Two-panel axial: CT | PSMA PET, 18F tracer. PET matrix 200×200, 4.1 mm in-plane voxel size.
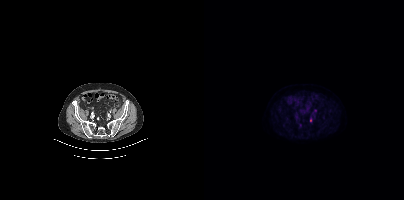
Coordinates are pixels of the whole 404×200 image, on the PET (right) panel. Small PSMA-avid focus (2 to 4 PET voxels across) near (center x, center y): (315, 110).